modality: PSMA PET/CT | tracer: 18F | view: axial | PET matrix: 200×200
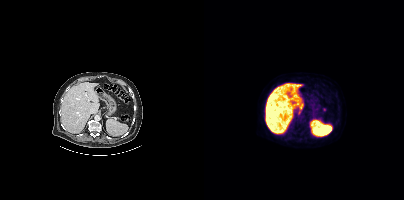
No tumor lesions annotated on this slice.